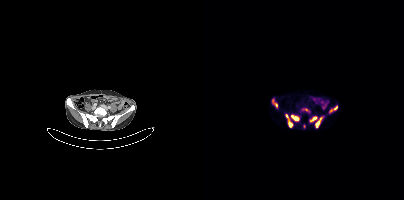
Two-panel axial: CT | PSMA PET, 68Ga tracer. Acquired on Siemens Biograph mCT Flow 20. Slice position z = -999 mm. PET matrix 200×200, 4.1 mm in-plane voxel size.
Coordinates are pixels of the whole 404×200 image, on the PET (right) panel. PSMA-avid tumor lesion bounding boxes (partial; 1 more focus not listed):
| # | x0 | y0 | x1 | y1 |
|---|---|---|---|---|
| 1 | 291 | 115 | 299 | 120 |
| 2 | 272 | 99 | 277 | 107 |
| 3 | 288 | 120 | 292 | 127 |
| 4 | 330 | 106 | 337 | 112 |
| 5 | 315 | 121 | 319 | 127 |
| 6 | 310 | 116 | 316 | 121 |
| 7 | 286 | 114 | 288 | 118 |
Small PSMA-avid foci (2 to 4 PET voxels across) near (center x, center y): (304, 126); (320, 118).